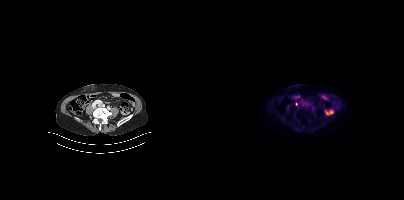
Left: CT. Right: PSMA PET, same axial level, [18F]PSMA-1007 tracer. Slice position z = -1341 mm. Only PSMA-avid lesion pieces thinner than 2 PET voxels on this slice (not listed).